Left: CT. Right: PSMA PET, same axial level, 18F-PSMA tracer. Slice 98 of 165. PET matrix 168×168, 4.1 mm in-plane voxel size.
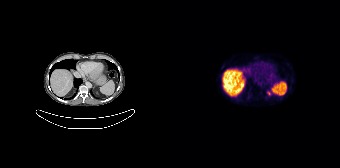
No tumor lesions annotated on this slice.